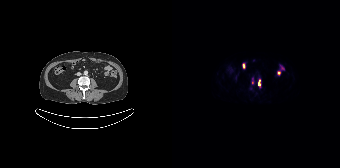
Technique: Two-panel axial: CT | PSMA PET, 18F tracer.
Findings: Coordinates are pixels of the whole 340×168 image, on the PET (right) panel. (showing 1 of 2 foci) PSMA-avid tumor lesion bounding box (x0, y0)-(x1, y1): (258, 80)-(260, 87).